modality: PSMA PET/CT | tracer: 18F-PSMA | view: axial
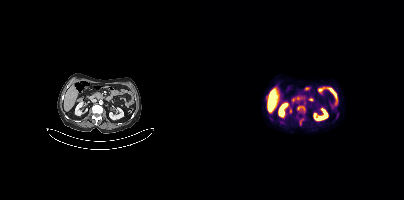
Coordinates are pixels of the whole 404×200 image, on the PET (right) panel. PSMA-avid tumor lesion bounding box (x1, y1, x2, y2): x1=297 y1=105 x2=305 y2=113. Small PSMA-avid focus (2 to 4 PET voxels across) near (center x, center y): (301, 120).